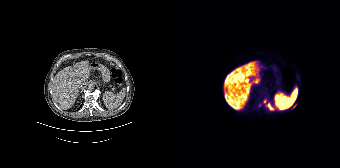
Paired axial CT (left) and PSMA PET (right), 18F tracer. Acquired on Siemens Biograph 64-4R TruePoint.
Coordinates are pixels of the whole 340×168 image, on the PET (right) panel. PSMA-avid tumor lesion bounding boxes:
| # | x0 | y0 | x1 | y1 |
|---|---|---|---|---|
| 1 | 266 | 103 | 274 | 110 |
| 2 | 258 | 102 | 262 | 107 |
Small PSMA-avid foci (2 to 4 PET voxels across) near (center x, center y): (265, 101); (293, 107).